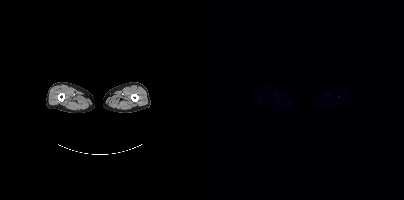
- Left: CT. Right: PSMA PET, same axial level, 18F tracer
- acquired on Siemens Biograph mCT Flow 20
- slice 35 of 508
- PET matrix 200×200, 4.1 mm in-plane voxel size
Findings: No tumor lesions annotated on this slice.